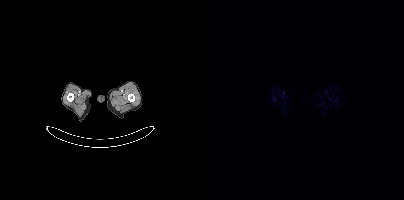
{"modality":"PSMA PET/CT","view":"axial","tracer":"[18F]PSMA-1007","image_size":[404,200],"boxes_on":"pet_panel","coord_format":"x0,y0,x1,y1","psma_avid_lesions":false}